- Paired axial CT (left) and PSMA PET (right), [18F]PSMA-1007 tracer
- slice position z = -908 mm
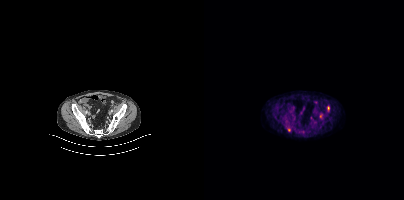
Findings: Coordinates are pixels of the whole 404×200 image, on the PET (right) panel. (showing 1 of 3 foci) Small PSMA-avid focus (2 to 4 PET voxels across) near (center x, center y): (328, 108).